Two-panel axial: CT | PSMA PET, 18F tracer. Slice 96 of 444.
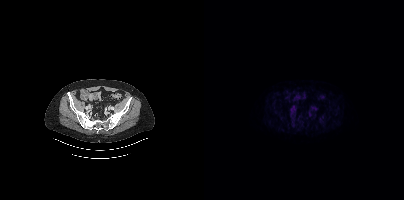
This slice has no annotated PSMA-avid lesion.